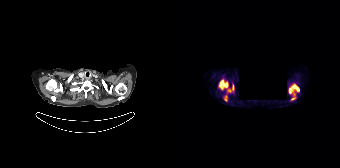
{"modality":"PSMA PET/CT","view":"axial","tracer":"68Ga","image_size":[340,168],"boxes_on":"pet_panel","coord_format":"x0,y0,x1,y1","lesion_bboxes":[[288,83,299,100],[218,79,234,92],[224,95,227,101]],"de-identification":"region redacted"}